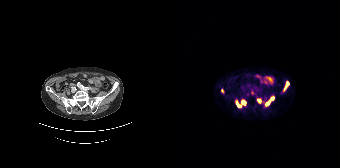
Coordinates are pixels of the whole 340×168 image, on the PET (right) panel. (showing 5 of 7 foci) PSMA-avid tumor lesion bounding boxes (x0, y0)-(x1, y1): (236, 99)-(246, 107) / (265, 96)-(274, 105) / (284, 81)-(289, 90). Small PSMA-avid foci (2 to 4 PET voxels across) near (center x, center y): (258, 100) / (222, 90).